Paired axial CT (left) and PSMA PET (right), 18F tracer. PET matrix 256×256, 2.7 mm in-plane voxel size.
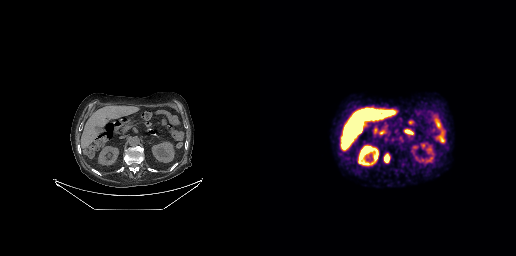
Coordinates are pixels of the whole 516×256 image, on the PET (right) panel. PSMA-avid tumor lesion bounding boxes:
| # | x0 | y0 | x1 | y1 |
|---|---|---|---|---|
| 1 | 384 | 153 | 390 | 163 |